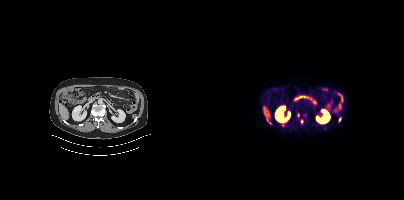
- Two-panel axial: CT | PSMA PET, [18F]PSMA-1007 tracer
- acquired on Siemens Biograph mCT Flow 20
Findings: Coordinates are pixels of the whole 404×200 image, on the PET (right) panel. (showing 2 of 5 foci) PSMA-avid tumor lesion bounding box (x0,y0,x1,y1): [267,117,268,121]. Small PSMA-avid focus (2 to 4 PET voxels across) near (center x, center y): (339, 119).